Two-panel axial: CT | PSMA PET, 18F-PSMA tracer. Slice 38 of 354.
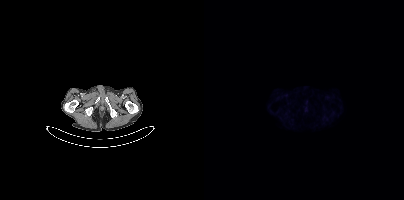
No tumor lesions annotated on this slice.